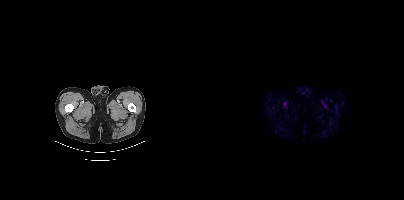
{"modality":"PSMA PET/CT","view":"axial","tracer":"[18F]PSMA-1007","image_size":[404,200],"boxes_on":"pet_panel","coord_format":"x0,y0,x1,y1","psma_avid_lesions":false}